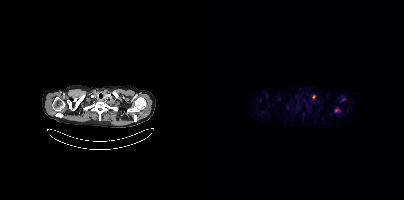
Findings: Coordinates are pixels of the whole 404×200 image, on the PET (right) panel. (showing 3 of 4 foci) PSMA-avid tumor lesion bounding box (x1, y1, x2, y2): x1=335 y1=108 x2=339 y2=112. Small PSMA-avid foci (2 to 4 PET voxels across) near (center x, center y): (313, 96) | (343, 99).
Technique: Left: CT. Right: PSMA PET, same axial level, [18F]PSMA-1007 tracer. acquired on Siemens Biograph mCT Flow 20. slice position z = -428 mm.